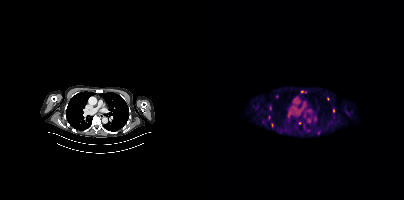
{"modality":"PSMA PET/CT","view":"axial","tracer":"18F","image_size":[404,200],"boxes_on":"pet_panel","coord_format":"x0,y0,x1,y1","partial":true,"lesion_bboxes":[],"small_foci_centers":[[333,110]]}